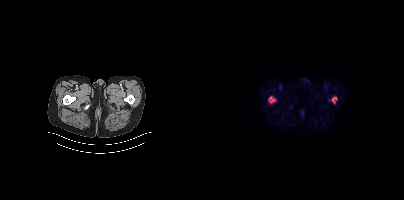
Coordinates are pixels of the whole 404×200 image, on the PET (right) panel. PSMA-avid tumor lesion bounding boxes (x1, y1, x2, y2): x1=332 y1=97 x2=336 y2=103 / x1=269 y1=96 x2=273 y2=100.